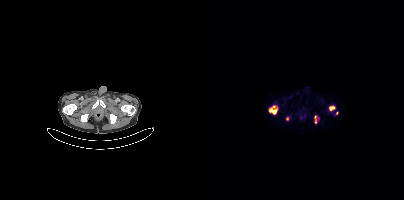
Coordinates are pixels of the whole 404×200 image, on the PET (right) panel. (showing 4 of 5 foci) PSMA-avid tumor lesion bounding boxes (x1, y1, x2, y2): x1=269 y1=109 x2=276 y2=113; x1=329 y1=106 x2=334 y2=110; x1=314 y1=116 x2=316 y2=123. Small PSMA-avid focus (2 to 4 PET voxels across) near (center x, center y): (287, 118).